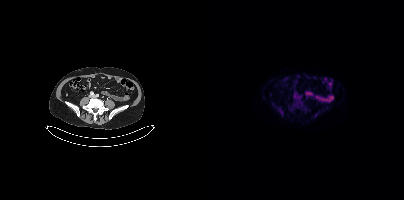
Findings: This slice has no annotated PSMA-avid lesion.
- Two-panel axial: CT | PSMA PET, [18F]PSMA-1007 tracer
- acquired on Siemens Biograph mCT Flow 20
- slice position z = -1401 mm